modality: PSMA PET/CT | tracer: 18F-PSMA | view: axial
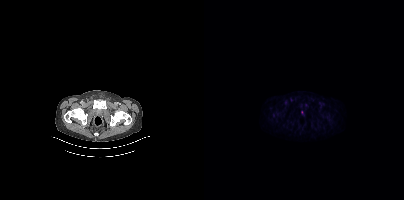
Only PSMA-avid lesion pieces thinner than 2 PET voxels on this slice (not listed).